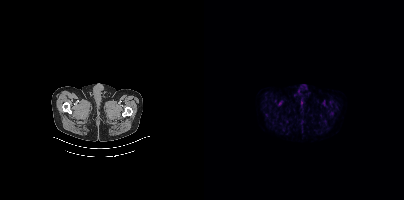
No tumor lesions annotated on this slice.